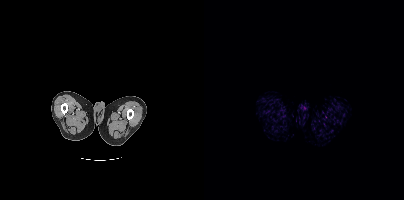
Negative for PSMA-avid disease on this slice.